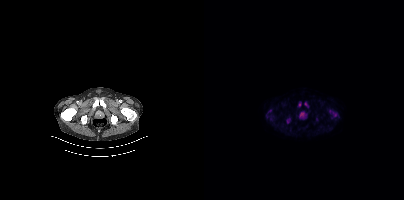
- Two-panel axial: CT | PSMA PET, 18F-PSMA tracer
Findings: Coordinates are pixels of the whole 404×200 image, on the PET (right) panel. PSMA-avid tumor lesion bounding boxes (x0, y0)-(x1, y1): (329, 110)-(338, 118) | (300, 112)-(304, 116) | (286, 118)-(290, 123). Small PSMA-avid foci (2 to 4 PET voxels across) near (center x, center y): (306, 103) | (299, 104).